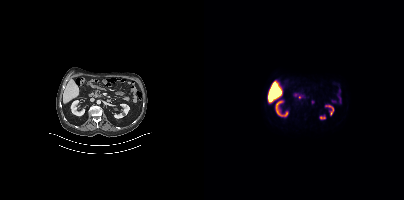
modality: PSMA PET/CT | tracer: 18F-PSMA | view: axial
No tumor lesions annotated on this slice.